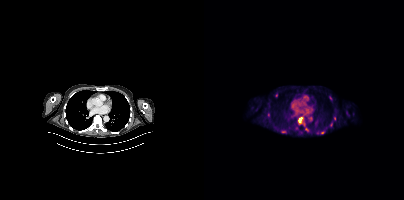
- Left: CT. Right: PSMA PET, same axial level, 18F-PSMA tracer
- slice position z = -543 mm
- PET matrix 200×200, 4.1 mm in-plane voxel size
Findings: Coordinates are pixels of the whole 404×200 image, on the PET (right) panel. (showing 5 of 6 foci) Small PSMA-avid foci (2 to 4 PET voxels across) near (center x, center y): (300, 119) | (283, 131) | (322, 132) | (268, 115) | (330, 97).